Technique: Two-panel axial: CT | PSMA PET, [18F]PSMA-1007 tracer. slice position z = -1204 mm. PET matrix 200×200, 4.1 mm in-plane voxel size.
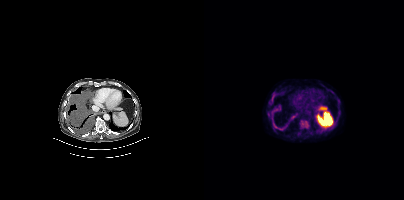
Findings: Coordinates are pixels of the whole 404×200 image, on the PET (right) panel. PSMA-avid tumor lesion bounding boxes (x0, y0)-(x1, y1): (299, 120)-(308, 128); (274, 125)-(282, 129); (267, 112)-(269, 117); (272, 95)-(274, 101). Small PSMA-avid focus (2 to 4 PET voxels across) near (center x, center y): (293, 116).